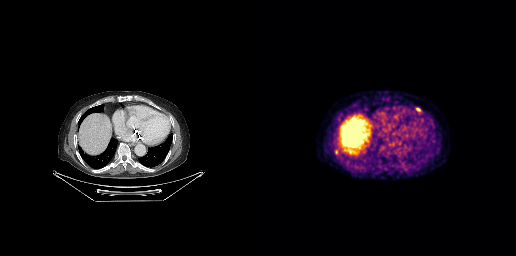
Findings: Coordinates are pixels of the whole 516×256 image, on the PET (right) panel. Small PSMA-avid foci (2 to 4 PET voxels across) near (center x, center y): (336, 151); (418, 109).
Technique: Left: CT. Right: PSMA PET, same axial level, [18F]PSMA-1007 tracer. PET matrix 256×256, 2.7 mm in-plane voxel size.